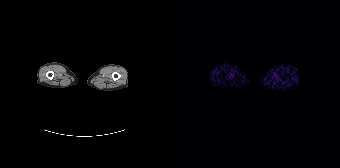
{"modality":"PSMA PET/CT","view":"axial","tracer":"[68Ga]Ga-PSMA-11","image_size":[340,168],"boxes_on":"pet_panel","coord_format":"x0,y0,x1,y1","psma_avid_lesions":false}